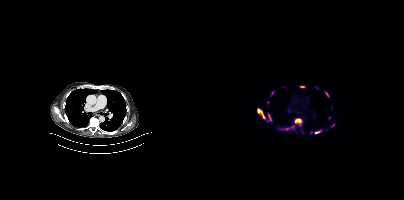
Two-panel axial: CT | PSMA PET, 18F tracer. Slice 280 of 387. Coordinates are pixels of the whole 404×200 image, on the PET (right) panel. (showing 11 of 12 foci) PSMA-avid tumor lesion bounding boxes (x0, y0)-(x1, y1): (257, 108)-(265, 119); (294, 118)-(302, 125); (286, 125)-(294, 129); (315, 130)-(321, 133); (268, 113)-(271, 121); (325, 91)-(328, 97); (300, 86)-(304, 87). Small PSMA-avid foci (2 to 4 PET voxels across) near (center x, center y): (272, 92); (333, 125); (329, 117); (267, 102).